Left: CT. Right: PSMA PET, same axial level, [18F]PSMA-1007 tracer. PET matrix 200×200, 4.1 mm in-plane voxel size.
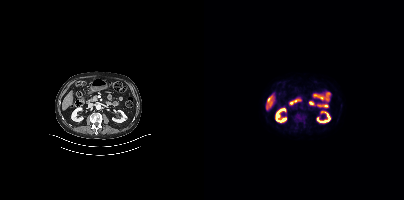
This slice has no annotated PSMA-avid lesion.